modality: PSMA PET/CT | tracer: 18F-PSMA | view: axial | redaction: facial region redacted
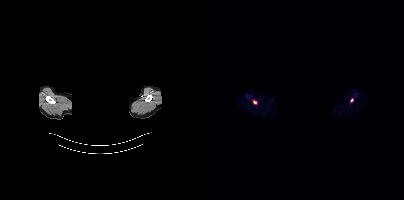
Coordinates are pixels of the whole 404×200 image, on the PET (right) panel. Small PSMA-avid foci (2 to 4 PET voxels across) near (center x, center y): (254, 102) / (352, 100).